Technique: Left: CT. Right: PSMA PET, same axial level, 68Ga-PSMA tracer. acquired on GE Discovery 690. slice position z = -747 mm.
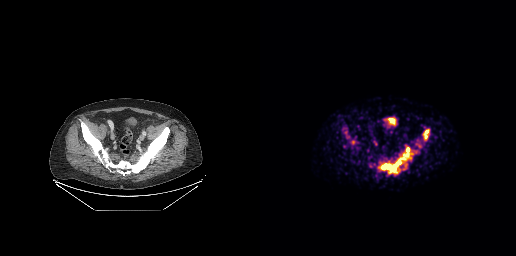
Findings: Coordinates are pixels of the whole 516×256 image, on the PET (right) panel. PSMA-avid tumor lesion bounding boxes (x0, y0)-(x1, y1): (379, 147)-(412, 173) / (423, 129)-(429, 139). Small PSMA-avid focus (2 to 4 PET voxels across) near (center x, center y): (353, 142).